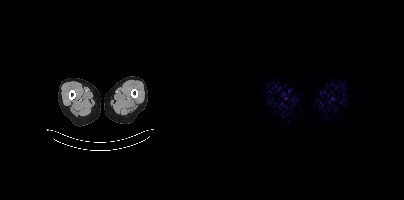
Technique: Paired axial CT (left) and PSMA PET (right), [18F]PSMA-1007 tracer. PET matrix 200×200, 4.1 mm in-plane voxel size.
Findings: No tumor lesions annotated on this slice.